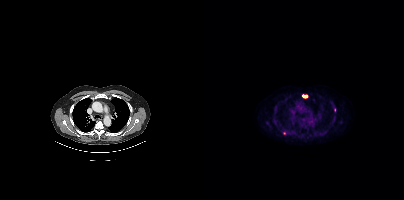
Coordinates are pixels of the whole 404×200 image, on the PET (right) panel. (showing 1 of 3 foci) PSMA-avid tumor lesion bounding box (x0,y0,x1,y1): [302,94,307,98].